Left: CT. Right: PSMA PET, same axial level, [18F]PSMA-1007 tracer. Slice position z = -1348 mm. PET matrix 200×200, 4.1 mm in-plane voxel size.
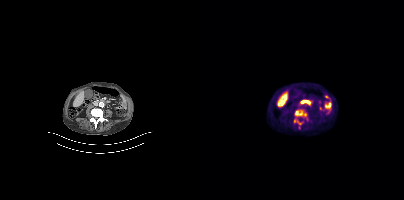
Coordinates are pixels of the whole 404×200 image, on the PET (right) panel. PSMA-avid tumor lesion bounding boxes:
| # | x0 | y0 | x1 | y1 |
|---|---|---|---|---|
| 1 | 294 | 112 | 303 | 129 |
Small PSMA-avid focus (2 to 4 PET voxels across) near (center x, center y): (306, 120).